- Left: CT. Right: PSMA PET, same axial level, 18F-PSMA tracer
- slice 212 of 395
- PET matrix 200×200, 4.1 mm in-plane voxel size
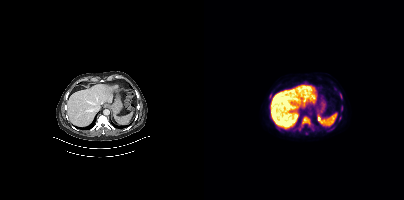
Findings: Coordinates are pixels of the whole 404×200 image, on the PET (right) panel. PSMA-avid tumor lesion bounding boxes (x0,y0,x1,y1): [301,116,310,126]; [310,126,315,131]; [341,105,342,111]; [269,94,271,98]; [339,116,341,120]; [340,94,341,98]. Small PSMA-avid foci (2 to 4 PET voxels across) near (center x, center y): (299, 129); (328, 130).